Left: CT. Right: PSMA PET, same axial level, 18F tracer. Acquired on Siemens Biograph mCT Flow 20. PET matrix 200×200, 4.1 mm in-plane voxel size.
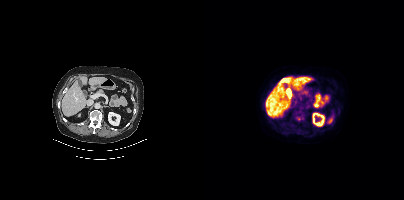
Negative for PSMA-avid disease on this slice.